modality: PSMA PET/CT | tracer: 18F | view: axial | PET matrix: 168×168
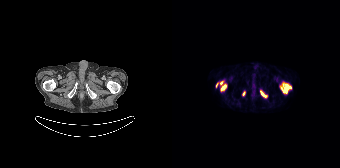
Coordinates are pixels of the whole 340×168 image, on the PET (right) panel. PSMA-avid tumor lesion bounding boxes (x0, y0)-(x1, y1): (280, 82)-(291, 93) | (220, 81)-(226, 91) | (260, 90)-(267, 97) | (216, 83)-(218, 87). Small PSMA-avid focus (2 to 4 PET voxels across) near (center x, center y): (244, 93).